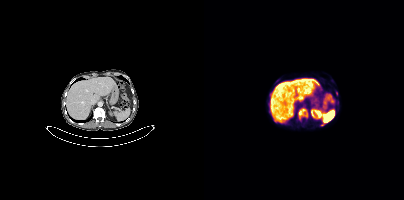
Left: CT. Right: PSMA PET, same axial level, 18F tracer. PET matrix 200×200, 4.1 mm in-plane voxel size. Coordinates are pixels of the whole 404×200 image, on the PET (right) panel. PSMA-avid tumor lesion bounding box (x1, y1, x2, y2): x1=298 y1=108 x2=307 y2=118.